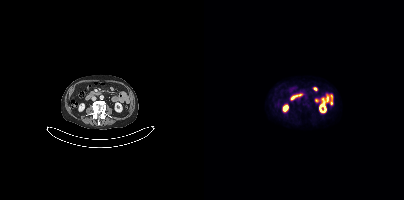
{"modality":"PSMA PET/CT","view":"axial","tracer":"18F","image_size":[404,200],"boxes_on":"pet_panel","coord_format":"x0,y0,x1,y1","psma_avid_lesions":false}